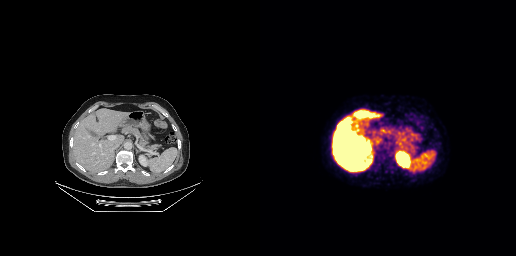
This slice has no annotated PSMA-avid lesion. Paired axial CT (left) and PSMA PET (right), 18F tracer.